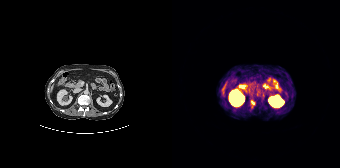
Coordinates are pixels of the whole 340×168 image, on the PET (right) panel. PSMA-avid tumor lesion bounding box (x1, y1, x2, y2): x1=251 y1=100 x2=254 y2=104.